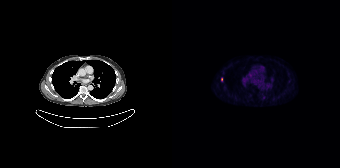
Coordinates are pixels of the whole 340×168 image, on the PET (right) panel. Small PSMA-avid focus (2 to 4 PET voxels across) near (center x, center y): (221, 79). Left: CT. Right: PSMA PET, same axial level, [18F]PSMA-1007 tracer. Acquired on Siemens Biograph 64-4R TruePoint.